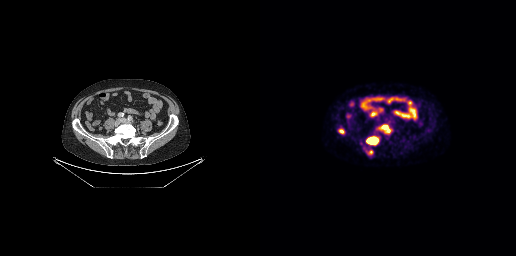
Left: CT. Right: PSMA PET, same axial level, 18F-PSMA tracer.
Coordinates are pixels of the whole 516×256 image, on the PET (right) panel. PSMA-avid tumor lesion bounding boxes:
| # | x0 | y0 | x1 | y1 |
|---|---|---|---|---|
| 1 | 366 | 136 | 379 | 145 |
| 2 | 378 | 124 | 391 | 133 |
| 3 | 339 | 129 | 344 | 133 |
Small PSMA-avid focus (2 to 4 PET voxels across) near (center x, center y): (370, 151).